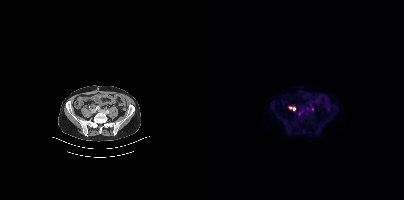
- Left: CT. Right: PSMA PET, same axial level, 18F tracer
- acquired on Siemens Biograph mCT Flow 20
- slice position z = -1412 mm
- PET matrix 200×200, 4.1 mm in-plane voxel size
Findings: Coordinates are pixels of the whole 404×200 image, on the PET (right) panel. (showing 2 of 3 foci) Small PSMA-avid foci (2 to 4 PET voxels across) near (center x, center y): (294, 109); (290, 107).